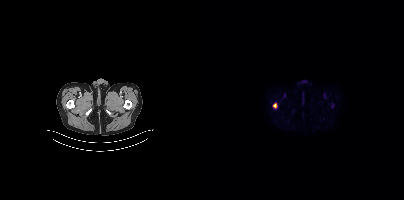
- Two-panel axial: CT | PSMA PET, 18F tracer
- PET matrix 200×200, 4.1 mm in-plane voxel size
Findings: Coordinates are pixels of the whole 404×200 image, on the PET (right) panel. PSMA-avid tumor lesion bounding box (x0,y0,x1,y1): [273,103,276,107].